Technique: Paired axial CT (left) and PSMA PET (right), 18F-PSMA tracer. acquired on GE Discovery 690. slice position z = -120 mm.
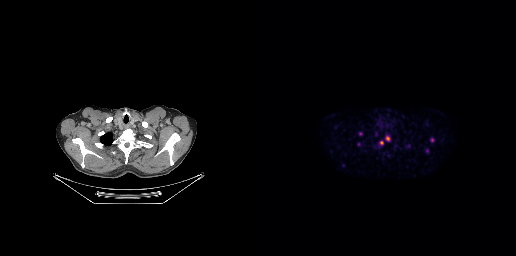
Findings: Coordinates are pixels of the whole 516×256 image, on the PET (right) panel. (showing 5 of 6 foci) PSMA-avid tumor lesion bounding box (x0,y0,x1,y1): [386,136,389,140]. Small PSMA-avid foci (2 to 4 PET voxels across) near (center x, center y): (381, 142), (360, 133), (432, 140), (358, 144).